Technique: Two-panel axial: CT | PSMA PET, [18F]PSMA-1007 tracer. acquired on GE Discovery 690. slice 153 of 263. PET matrix 256×256, 2.7 mm in-plane voxel size.
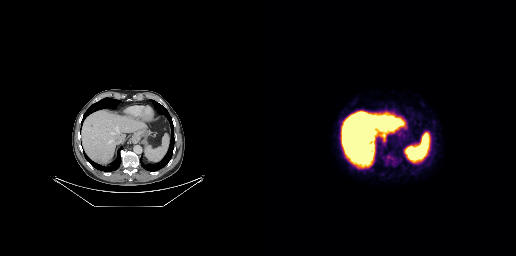
Findings: No tumor lesions annotated on this slice.